Facial anatomy redacted by setting a rectangular region of the head to black. Paired axial CT (left) and PSMA PET (right), [68Ga]Ga-PSMA-11 tracer. Acquired on Siemens Biograph 64-4R TruePoint.
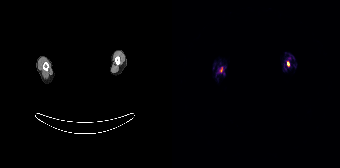
Coordinates are pixels of the whole 340×168 image, on the PET (right) panel. Small PSMA-avid focus (2 to 4 PET voxels across) near (center x, center y): (288, 63).